Two-panel axial: CT | PSMA PET, [68Ga]Ga-PSMA-11 tracer. PET matrix 168×168, 4.1 mm in-plane voxel size.
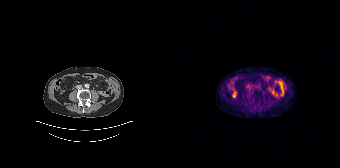
This slice has no annotated PSMA-avid lesion.